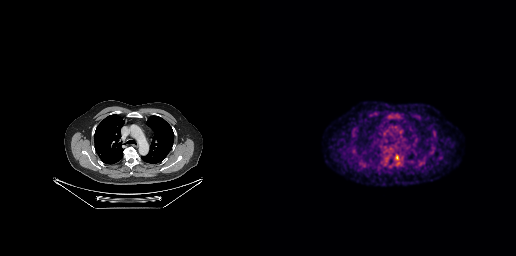
Two-panel axial: CT | PSMA PET, 18F tracer. Slice position z = -227 mm. PET matrix 256×256, 2.7 mm in-plane voxel size. Coordinates are pixels of the whole 516×256 image, on the PET (right) panel. PSMA-avid tumor lesion bounding box (x1, y1, x2, y2): x1=395 y1=155 x2=399 y2=159.